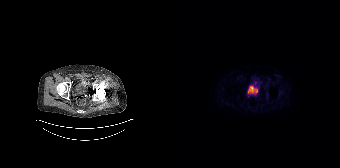
Findings: Only PSMA-avid lesion pieces thinner than 2 PET voxels on this slice (not listed).
Technique: Left: CT. Right: PSMA PET, same axial level, 18F tracer. PET matrix 168×168, 4.1 mm in-plane voxel size.